Technique: Paired axial CT (left) and PSMA PET (right), [68Ga]Ga-PSMA-11 tracer. acquired on Siemens Biograph 64-4R TruePoint. slice 63 of 195. PET matrix 168×168, 4.1 mm in-plane voxel size.
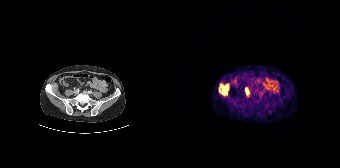
Findings: Coordinates are pixels of the whole 340×168 image, on the PET (right) panel. (showing 2 of 3 foci) PSMA-avid tumor lesion bounding boxes (x0, y0)-(x1, y1): (221, 85)-(228, 94) | (245, 88)-(249, 94).